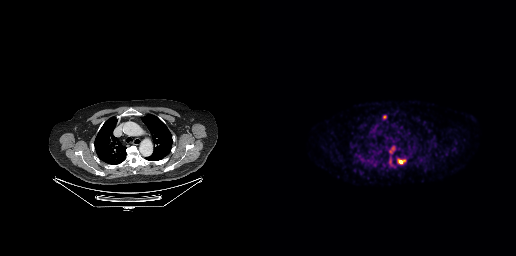
Coordinates are pixels of the whole 516×256 image, on the PET (right) panel. Small PSMA-avid foci (2 to 4 PET voxels across) near (center x, center y): (400, 161), (384, 116).